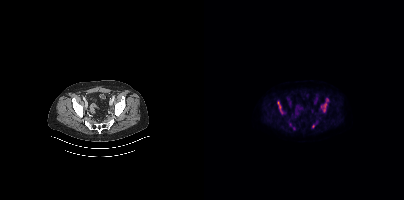
Coordinates are pixels of the whole 404×200 image, on the PET (right) panel. (showing 4 of 5 foci) PSMA-avid tumor lesion bounding boxes (x0,y0,x1,y1): [277,101,283,113] [323,103,326,111]. Small PSMA-avid foci (2 to 4 PET voxels across) near (center x, center y): (313, 126) (327, 99).